modality: PSMA PET/CT | tracer: [18F]PSMA-1007 | view: axial
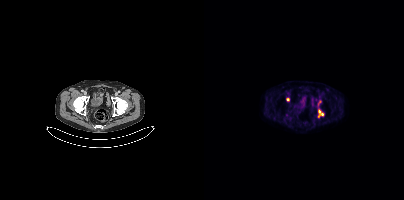
Coordinates are pixels of the whole 404×200 image, on the PET (right) panel. PSMA-avid tumor lesion bounding boxes (x0,y0,x1,y1): [318,109,323,117]; [318,100,321,105]. Small PSMA-avid focus (2 to 4 PET voxels across) near (center x, center y): (287, 99).